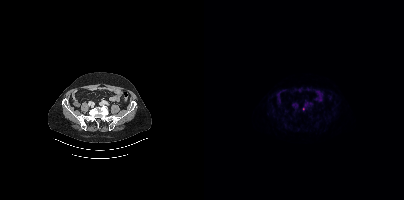
Coordinates are pixels of the whole 404×200 image, on the PET (right) panel. Small PSMA-avid focus (2 to 4 PET voxels across) near (center x, center y): (303, 109).